Paired axial CT (left) and PSMA PET (right), [18F]PSMA-1007 tracer. PET matrix 200×200, 4.1 mm in-plane voxel size.
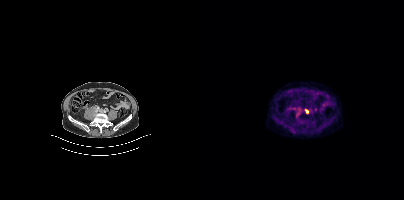
Coordinates are pixels of the whole 404×200 image, on the PET (right) panel. PSMA-avid tumor lesion bounding boxes:
| # | x0 | y0 | x1 | y1 |
|---|---|---|---|---|
| 1 | 305 | 109 | 308 | 113 |